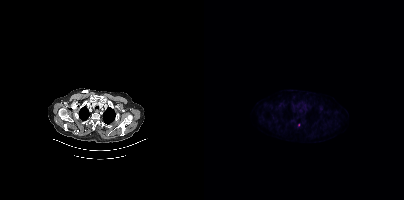
{"modality":"PSMA PET/CT","view":"axial","tracer":"18F","image_size":[404,200],"boxes_on":"pet_panel","coord_format":"x0,y0,x1,y1","lesion_bboxes":[],"small_foci_centers":[[299,124]]}